The head region is masked for de-identification. Left: CT. Right: PSMA PET, same axial level, 18F tracer. Slice position z = 465 mm.
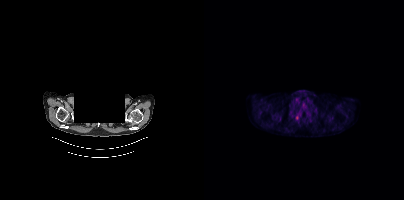
Coordinates are pixels of the whole 404×200 image, on the PET (right) panel. (showing 1 of 2 foci) Small PSMA-avid focus (2 to 4 PET voxels across) near (center x, center y): (297, 117).